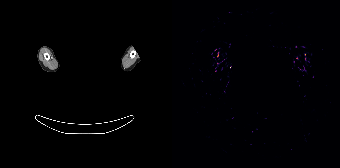
Privacy masking over the head, with the pixels inside a rectangle set to black.
No tumor lesions annotated on this slice.